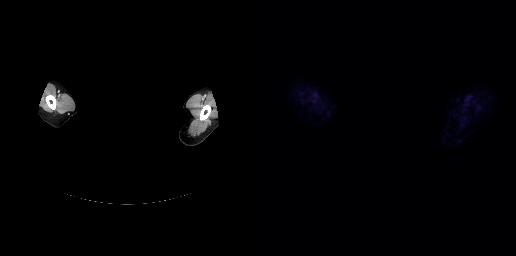
{"modality":"PSMA PET/CT","view":"axial","tracer":"18F","image_size":[516,256],"boxes_on":"pet_panel","coord_format":"x0,y0,x1,y1","psma_avid_lesions":false,"redaction":"privacy mask over head"}